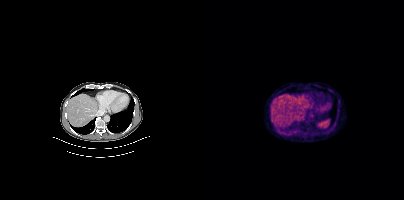
{"modality":"PSMA PET/CT","view":"axial","tracer":"18F","image_size":[404,200],"boxes_on":"pet_panel","coord_format":"x0,y0,x1,y1","lesion_bboxes":[[297,114,304,121]]}